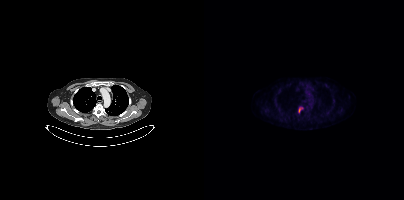
- Paired axial CT (left) and PSMA PET (right), 18F tracer
- slice 325 of 421
- PET matrix 200×200, 4.1 mm in-plane voxel size
Findings: Coordinates are pixels of the whole 404×200 image, on the PET (right) panel. PSMA-avid tumor lesion bounding box (x1, y1, x2, y2): x1=298 y1=107 x2=302 y2=112.